modality: PSMA PET/CT | tracer: [18F]PSMA-1007 | view: axial | PET matrix: 200×200
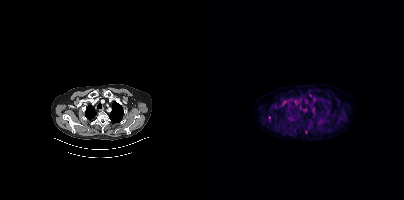
Coordinates are pixels of the whole 404×200 image, on the PET (right) panel. Small PSMA-avid focus (2 to 4 PET voxels across) near (center x, center y): (269, 117).